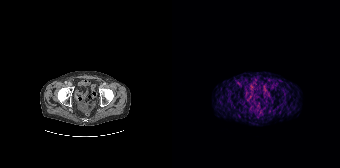
Negative for PSMA-avid disease on this slice.